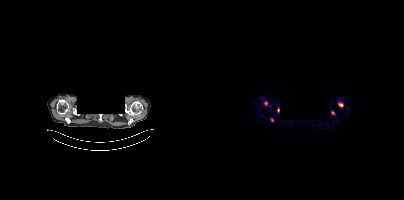
Coordinates are pixels of the whole 404×200 image, on the PET (right) panel. PSMA-avid tumor lesion bounding boxes (x0, y0)-(x1, y1): (338, 102)-(343, 107) / (264, 101)-(267, 105) / (277, 108)-(279, 112). Small PSMA-avid foci (2 to 4 PET voxels across) near (center x, center y): (332, 112) / (272, 119).
de-identification: rectangular block over head set to black | modality: PSMA PET/CT | tracer: 18F-PSMA | view: axial